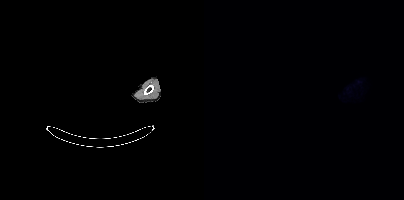
Findings: No PSMA-avid tumor lesions on this slice.
- Paired axial CT (left) and PSMA PET (right), 18F tracer
- the face region was removed for patient privacy by blanking a rectangle over the head